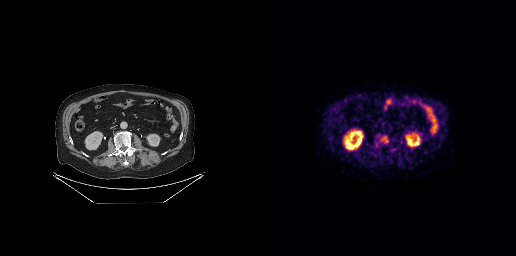
Findings: No tumor lesions annotated on this slice.
Technique: Left: CT. Right: PSMA PET, same axial level, 18F tracer. acquired on GE Discovery 690. slice 120 of 263.